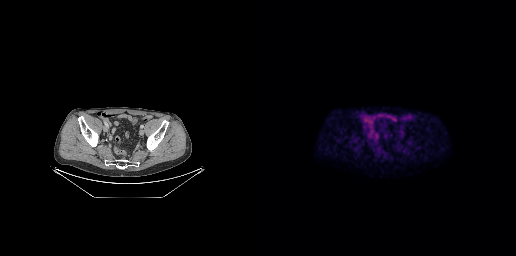
Paired axial CT (left) and PSMA PET (right), 18F-PSMA tracer. Acquired on GE Discovery 690. Slice position z = -659 mm. Negative for PSMA-avid disease on this slice.